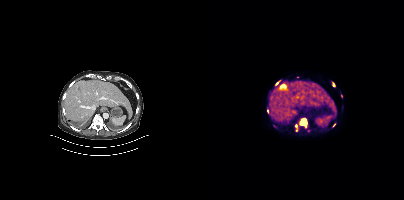
Coordinates are pixels of the whole 404×200 image, on the PET (right) panel. PSMA-avid tumor lesion bounding boxes (x0, y0)-(x1, y1): (295, 118)-(307, 131) | (332, 82)-(335, 86) | (276, 81)-(279, 85). Small PSMA-avid foci (2 to 4 PET voxels across) near (center x, center y): (334, 124) | (267, 111) | (341, 95).
modality: PSMA PET/CT | tracer: 18F | view: axial | PET matrix: 200×200